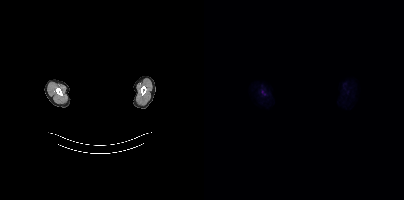
Technique: Two-panel axial: CT | PSMA PET, [18F]PSMA-1007 tracer. acquired on Siemens Biograph mCT Flow 20.
Note: A rectangle over the head was blacked out to remove identifiable facial features.
Findings: Negative for PSMA-avid disease on this slice.